- Two-panel axial: CT | PSMA PET, 18F-PSMA tracer
- slice position z = -1392 mm
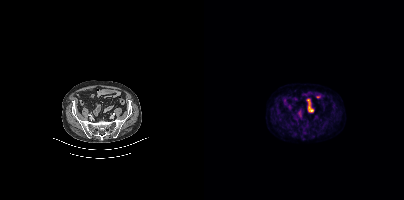
Findings: No tumor lesions annotated on this slice.